Left: CT. Right: PSMA PET, same axial level, 18F tracer. Acquired on Siemens Biograph 64-4R TruePoint. PET matrix 168×168, 4.1 mm in-plane voxel size.
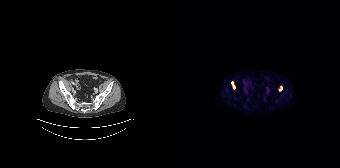
Coordinates are pixels of the whole 340×168 image, on the PET (right) panel. PSMA-avid tumor lesion bounding boxes (x0,y0,x1,y1): [231,81,235,89]; [279,86,282,91].